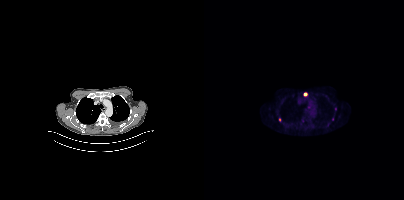
- Paired axial CT (left) and PSMA PET (right), [18F]PSMA-1007 tracer
- acquired on Siemens Biograph mCT Flow 20
Findings: Coordinates are pixels of the whole 404×200 image, on the PET (right) panel. (showing 4 of 5 foci) Small PSMA-avid foci (2 to 4 PET voxels across) near (center x, center y): (305, 94) / (279, 119) / (335, 109) / (332, 119).